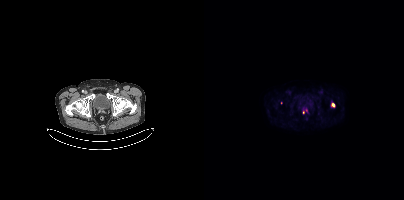
Coordinates are pixels of the whole 404×200 image, on the PET (right) panel. (showing 2 of 4 foci) Small PSMA-avid foci (2 to 4 PET voxels across) near (center x, center y): (304, 111); (333, 105). Left: CT. Right: PSMA PET, same axial level, [18F]PSMA-1007 tracer. Slice position z = -1491 mm. PET matrix 200×200, 4.1 mm in-plane voxel size.